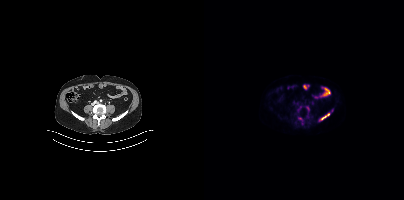
Paired axial CT (left) and PSMA PET (right), 18F tracer. Slice position z = -610 mm. PET matrix 200×200, 4.1 mm in-plane voxel size.
Coordinates are pixels of the whole 404×200 image, on the PET (right) panel. PSMA-avid tumor lesion bounding boxes (partial; 1 more focus not listed):
| # | x0 | y0 | x1 | y1 |
|---|---|---|---|---|
| 1 | 319 | 113 | 329 | 120 |
Small PSMA-avid focus (2 to 4 PET voxels across) near (center x, center y): (307, 108).